Left: CT. Right: PSMA PET, same axial level, [18F]PSMA-1007 tracer. Acquired on Siemens Biograph mCT Flow 20. PET matrix 200×200, 4.1 mm in-plane voxel size.
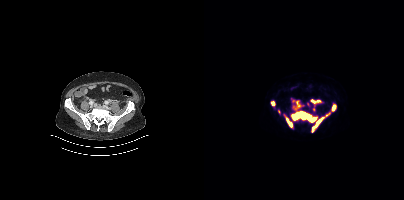
Coordinates are pixels of the whole 404×200 image, on the PET (right) panel. PSMA-avid tumor lesion bounding boxes (partial; 2 more foci not listed):
| # | x0 | y0 | x1 | y1 |
|---|---|---|---|---|
| 1 | 291 | 111 | 330 | 132 |
| 2 | 286 | 117 | 292 | 127 |
| 3 | 311 | 99 | 321 | 103 |
| 4 | 331 | 104 | 335 | 111 |
| 5 | 295 | 101 | 300 | 109 |
| 6 | 271 | 101 | 275 | 105 |
Small PSMA-avid focus (2 to 4 PET voxels across) near (center x, center y): (313, 109).